- Left: CT. Right: PSMA PET, same axial level, 18F tracer
- slice position z = -1074 mm
- PET matrix 200×200, 4.1 mm in-plane voxel size
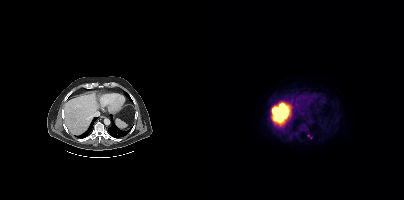
Findings: Coordinates are pixels of the whole 404×200 image, on the PET (right) panel. (showing 1 of 2 foci) Small PSMA-avid focus (2 to 4 PET voxels across) near (center x, center y): (308, 135).